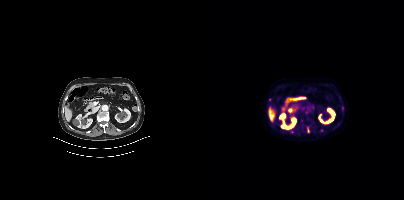
{"modality":"PSMA PET/CT","view":"axial","tracer":"18F","image_size":[404,200],"boxes_on":"pet_panel","coord_format":"x0,y0,x1,y1","lesion_bboxes":[[307,127,309,132]],"small_foci_centers":[[291,132],[342,108],[321,130]]}